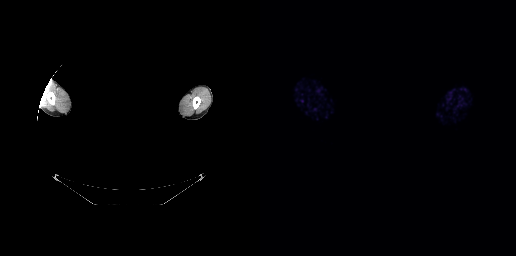
{"modality":"PSMA PET/CT","view":"axial","tracer":"68Ga-PSMA","image_size":[516,256],"boxes_on":"pet_panel","coord_format":"x0,y0,x1,y1","de-identification":"facial region redacted","psma_avid_lesions":false}